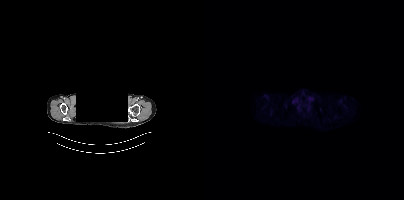
redaction: head region blacked out before release | modality: PSMA PET/CT | tracer: [18F]PSMA-1007 | view: axial
Negative for PSMA-avid disease on this slice.